Technique: Left: CT. Right: PSMA PET, same axial level, 68Ga tracer. PET matrix 200×200, 4.1 mm in-plane voxel size.
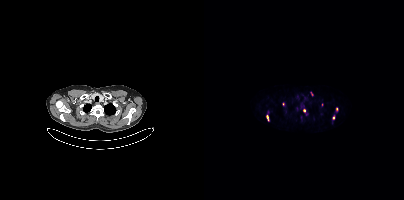
Findings: Coordinates are pixels of the whole 404×200 image, on the PET (right) panel. (showing 5 of 9 foci) PSMA-avid tumor lesion bounding boxes (x1, y1, x2, y2): x1=310 y1=92 x2=313 y2=96 | x1=267 y1=115 x2=268 y2=120. Small PSMA-avid foci (2 to 4 PET voxels across) near (center x, center y): (304, 111) | (267, 112) | (333, 117).